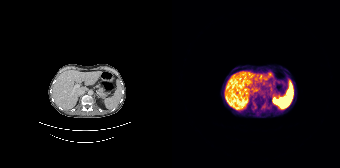
This slice has no annotated PSMA-avid lesion.